- Left: CT. Right: PSMA PET, same axial level, 18F tracer
- acquired on GE Discovery 690
- PET matrix 256×256, 2.7 mm in-plane voxel size
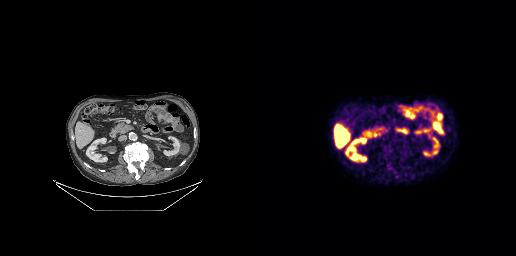
Findings: No tumor lesions annotated on this slice.